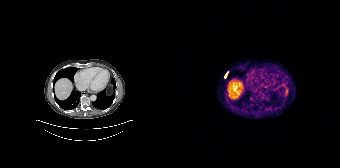
modality: PSMA PET/CT | tracer: 68Ga | view: axial
Coordinates are pixels of the whole 340×168 image, on the PET (right) panel. Small PSMA-avid focus (2 to 4 PET voxels across) near (center x, center y): (225, 75).